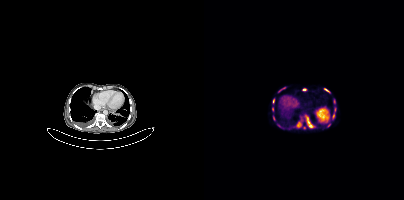
Findings: Coordinates are pixels of the whole 404×200 image, on the PET (right) panel. (showing 11 of 14 foci) PSMA-avid tumor lesion bounding boxes (x1, y1, x2, y2): x1=306 y1=116 x2=313 y2=127 / x1=297 y1=122 x2=300 y2=126 / x1=324 y1=89 x2=329 y2=92 / x1=278 y1=87 x2=285 y2=92 / x1=273 y1=98 x2=274 y2=102. Small PSMA-avid foci (2 to 4 PET voxels across) near (center x, center y): (333, 116) / (304, 89) / (334, 101) / (272, 109) / (273, 118) / (328, 125).
- Left: CT. Right: PSMA PET, same axial level, [68Ga]Ga-PSMA-11 tracer
- slice position z = -753 mm